modality: PSMA PET/CT | tracer: 18F-PSMA | view: axial
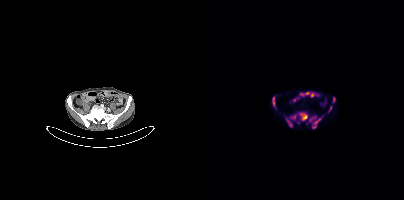
Coordinates are pixels of the whole 404×200 image, on the PET (right) panel. PSMA-avid tumor lesion bounding boxes (x1, y1, x2, y2): x1=286 y1=115 x2=296 y2=127; x1=299 y1=112 x2=307 y2=120; x1=312 y1=118 x2=320 y2=128; x1=272 y1=96 x2=275 y2=107; x1=333 y1=97 x2=335 y2=102; x1=328 y1=106 x2=332 y2=111. Small PSMA-avid focus (2 to 4 PET voxels across) near (center x, center y): (311, 119).